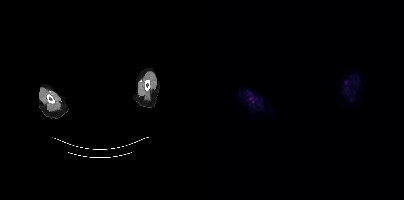
{"image_size":[404,200],"boxes_on":"pet_panel","coord_format":"x0,y0,x1,y1","psma_avid_lesions":false,"modality":"PSMA PET/CT","view":"axial","tracer":"18F","de-identification":"facial region redacted"}